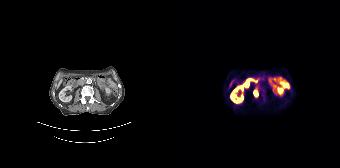
{"modality":"PSMA PET/CT","view":"axial","tracer":"68Ga","image_size":[340,168],"boxes_on":"pet_panel","coord_format":"x0,y0,x1,y1","lesion_bboxes":[[254,91,257,95]],"small_foci_centers":[[256,88]]}